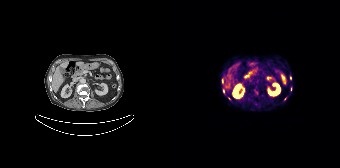
{"modality":"PSMA PET/CT","view":"axial","tracer":"68Ga-PSMA","image_size":[340,168],"boxes_on":"pet_panel","coord_format":"x0,y0,x1,y1","partial":true,"lesion_bboxes":[[222,78,223,83],[223,89,224,93]],"small_foci_centers":[[285,98]]}